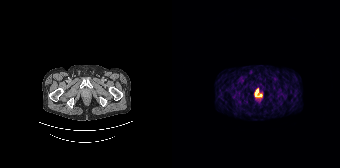
Paired axial CT (left) and PSMA PET (right), 68Ga tracer. Acquired on Siemens Biograph 64-4R TruePoint.
Coordinates are pixels of the whole 340×168 image, on the PET (right) panel. PSMA-avid tumor lesion bounding boxes:
| # | x0 | y0 | x1 | y1 |
|---|---|---|---|---|
| 1 | 255 | 88 | 262 | 96 |